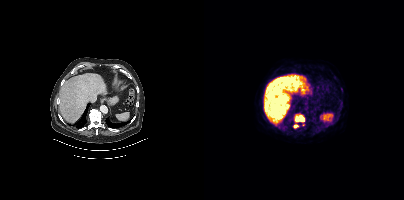
Coordinates are pixels of the whole 404×200 image, on the PET (right) panel. (showing 2 of 3 foci) PSMA-avid tumor lesion bounding boxes (x0, y0)-(x1, y1): (295, 114)-(304, 122) / (293, 124)-(298, 128). Paired axial CT (left) and PSMA PET (right), 18F-PSMA tracer. Slice position z = -571 mm. PET matrix 200×200, 4.1 mm in-plane voxel size.